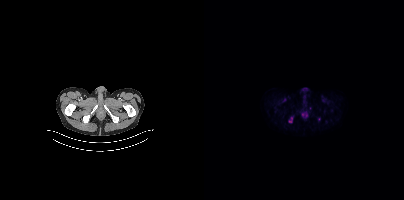
Only PSMA-avid lesion pieces thinner than 2 PET voxels on this slice (not listed).
modality: PSMA PET/CT | tracer: 18F | view: axial | PET matrix: 200×200